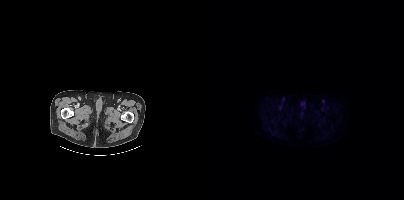
{"modality":"PSMA PET/CT","view":"axial","tracer":"18F","image_size":[404,200],"boxes_on":"pet_panel","coord_format":"x0,y0,x1,y1","psma_avid_lesions":false}